Two-panel axial: CT | PSMA PET, [18F]PSMA-1007 tracer. Slice position z = -336 mm.
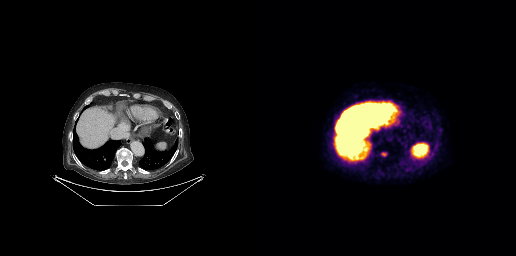
Coordinates are pixels of the whole 516×256 image, on the PET (right) panel. PSMA-avid tumor lesion bounding box (x0, y0)-(x1, y1): (381, 152)-(387, 156).